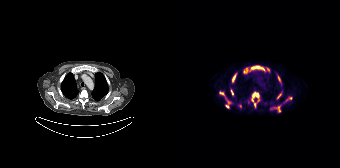
Paired axial CT (left) and PSMA PET (right), [18F]PSMA-1007 tracer. Coordinates are pixels of the whole 340×168 image, on the PET (right) panel. PSMA-avid tumor lesion bounding boxes (x1, y1, x2, y2): x1=251 y1=91 x2=259 y2=107 / x1=219 y1=91 x2=231 y2=108 / x1=250 y1=65 x2=265 y2=71 / x1=232 y1=73 x2=237 y2=82 / x1=274 y1=105 x2=280 y2=112 / x1=243 y1=68 x2=248 y2=73 / x1=277 y1=93 x2=281 y2=99 / x1=286 y1=97 x2=292 y2=101 / x1=277 y1=75 x2=280 y2=82 / x1=231 y1=89 x2=233 y2=95. Small PSMA-avid foci (2 to 4 PET voxels across) near (center x, center y): (268, 69) / (240, 106) / (271, 108).